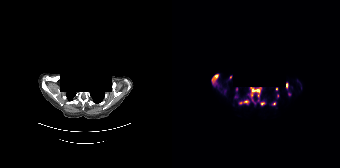
A rectangular block over the head has been blanked out for de-identification.
Coordinates are pixels of the whole 340×168 image, on the PET (right) panel. (showing 12 of 14 foci) PSMA-avid tumor lesion bounding boxes (x1, y1, x2, y2): x1=250 y1=87 x2=261 y2=97; x1=212 y1=74 x2=218 y2=83; x1=239 y1=100 x2=248 y2=104; x1=286 y1=83 x2=288 y2=88; x1=261 y1=102 x2=265 y2=105. Small PSMA-avid foci (2 to 4 PET voxels across) near (center x, center y): (230, 77); (218, 85); (225, 91); (274, 103); (276, 89); (289, 94); (236, 88).